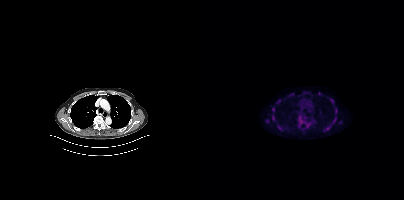
modality: PSMA PET/CT | tracer: [18F]PSMA-1007 | view: axial
Coordinates are pixels of the whole 404×200 image, on the PET (right) panel. PSMA-avid tumor lesion bounding boxes (x0,y0,x1,y1): [299,117,304,122]; [333,118,336,122]; [335,108,337,113]; [272,116,274,120]. Small PSMA-avid foci (2 to 4 PET voxels across) near (center x, center y): (327, 127); (273, 109); (278, 101); (267, 121); (330, 98); (332, 102).